The face region was removed for patient privacy by blanking a rectangle over the head. Left: CT. Right: PSMA PET, same axial level, 18F tracer. Slice position z = -817 mm. PET matrix 200×200, 4.1 mm in-plane voxel size.
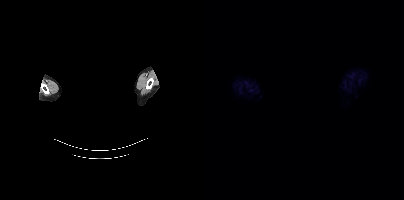
This slice has no annotated PSMA-avid lesion.